- Left: CT. Right: PSMA PET, same axial level, 68Ga-PSMA tracer
- acquired on Siemens Biograph mCT Flow 20
- slice 107 of 444
- PET matrix 200×200, 4.1 mm in-plane voxel size
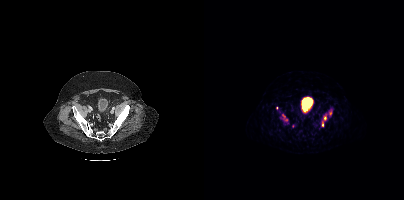
Findings: Coordinates are pixels of the whole 404×200 image, on the PET (right) panel. (showing 4 of 5 foci) PSMA-avid tumor lesion bounding box (x0,y0,x1,y1): [321,108,332,126]. Small PSMA-avid foci (2 to 4 PET voxels across) near (center x, center y): (276, 108), (286, 119), (284, 115).